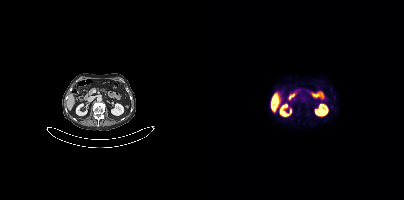
No tumor lesions annotated on this slice.
modality: PSMA PET/CT | tracer: 18F-PSMA | view: axial | PET matrix: 200×200